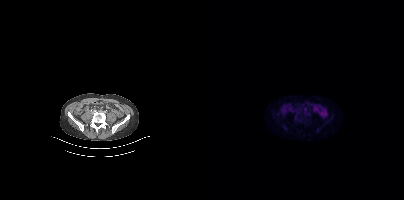
{"modality":"PSMA PET/CT","view":"axial","tracer":"18F-PSMA","image_size":[404,200],"boxes_on":"pet_panel","coord_format":"x0,y0,x1,y1","partial":true,"lesion_bboxes":[]}